Two-panel axial: CT | PSMA PET, [18F]PSMA-1007 tracer. Acquired on Siemens Biograph mCT Flow 20. Slice position z = -630 mm.
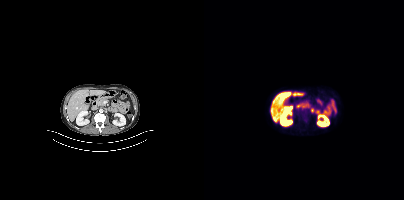
No PSMA-avid tumor lesions on this slice.